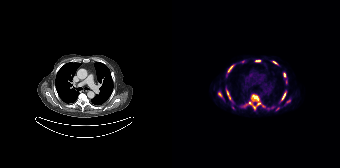
Coordinates are pixels of the whole 340×168 image, on the PET (right) panel. (showing 12 of 13 foci) PSMA-avid tumor lesion bounding boxes (x1, y1, x2, y2): x1=249 y1=95 x2=261 y2=109; x1=281 y1=91 x2=286 y2=100; x1=226 y1=89 x2=230 y2=99; x1=227 y1=65 x2=233 y2=72; x1=218 y1=92 x2=221 y2=96; x1=283 y1=73 x2=285 y2=77; x1=256 y1=60 x2=260 y2=61; x1=273 y1=61 x2=277 y2=64; x1=243 y1=104 x2=247 y2=106. Small PSMA-avid foci (2 to 4 PET voxels across) near (center x, center y): (288, 101); (263, 105); (277, 109).
modality: PSMA PET/CT | tracer: 18F | view: axial | PET matrix: 168×168